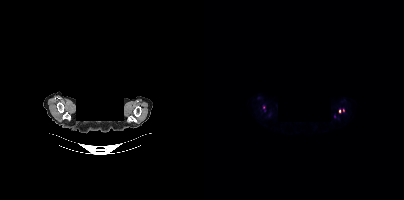
Face de-identified by blanking a block of the head.
Coordinates are pixels of the whole 404×200 image, on the PET (right) panel. Small PSMA-avid foci (2 to 4 PET voxels across) near (center x, center y): (263, 107), (339, 110).